- Two-panel axial: CT | PSMA PET, [18F]PSMA-1007 tracer
- PET matrix 200×200, 4.1 mm in-plane voxel size
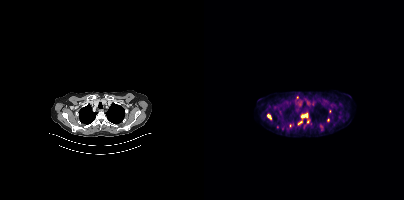
Findings: Coordinates are pixels of the whole 404×200 image, on the PET (right) panel. (showing 7 of 9 foci) PSMA-avid tumor lesion bounding boxes (x0,y0,x1,y1): [301,113,308,118], [267,114,271,118], [298,121,302,124]. Small PSMA-avid foci (2 to 4 PET voxels across) near (center x, center y): (321, 126), (328, 120), (307, 121), (290, 125).